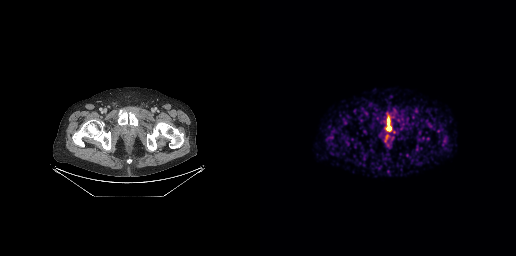
{"modality":"PSMA PET/CT","view":"axial","tracer":"68Ga-PSMA","image_size":[516,256],"boxes_on":"pet_panel","coord_format":"x0,y0,x1,y1","lesion_bboxes":[[386,126,391,131]]}